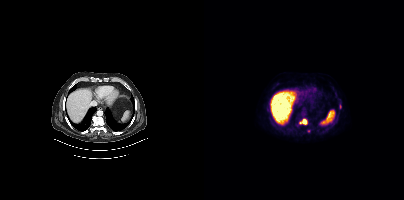
modality: PSMA PET/CT | tracer: [18F]PSMA-1007 | view: axial | PET matrix: 200×200
Coordinates are pixels of the whole 404×200 image, on the PET (right) panel. (showing 2 of 4 foci) PSMA-avid tumor lesion bounding box (x1, y1, x2, y2): x1=299 y1=119 x2=307 y2=124. Small PSMA-avid focus (2 to 4 PET voxels across) near (center x, center y): (308, 131).